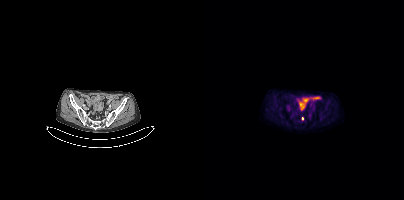
Coordinates are pixels of the whole 404×200 image, on the PET (right) panel. Small PSMA-avid focus (2 to 4 PET voxels across) near (center x, center y): (302, 118).